Two-panel axial: CT | PSMA PET, 18F tracer. PET matrix 200×200, 4.1 mm in-plane voxel size.
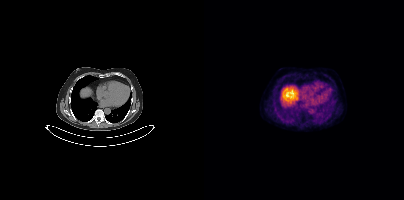
No tumor lesions annotated on this slice.